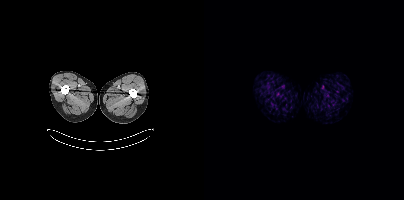
No PSMA-avid tumor lesions on this slice.